modality: PSMA PET/CT | tracer: [18F]PSMA-1007 | view: axial | PET matrix: 200×200
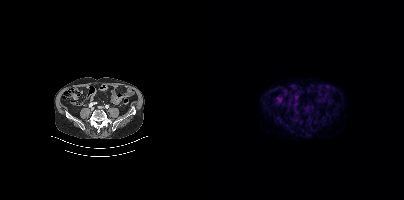
Negative for PSMA-avid disease on this slice.